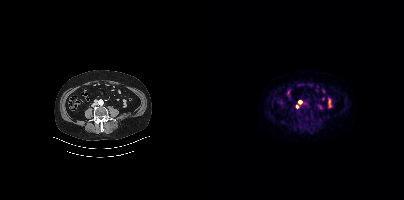
Coordinates are pixels of the whole 404×200 image, on the PET (right) panel. Small PSMA-avid foci (2 to 4 PET voxels across) near (center x, center y): (300, 102) (297, 106).